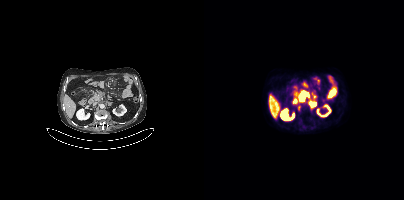
{"modality":"PSMA PET/CT","view":"axial","tracer":"18F","image_size":[404,200],"boxes_on":"pet_panel","coord_format":"x0,y0,x1,y1","partial":true,"lesion_bboxes":[[298,91,308,101],[309,101,316,107],[298,106,300,110]],"small_foci_centers":[[314,96]]}